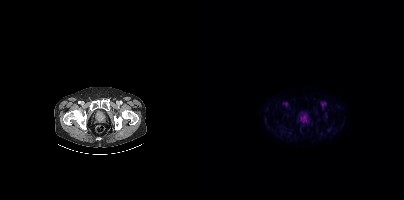
{"modality":"PSMA PET/CT","view":"axial","tracer":"18F-PSMA","image_size":[404,200],"boxes_on":"pet_panel","coord_format":"x0,y0,x1,y1","psma_avid_lesions":false}